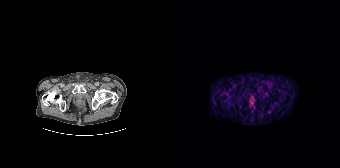
{"modality":"PSMA PET/CT","view":"axial","tracer":"[68Ga]Ga-PSMA-11","image_size":[340,168],"boxes_on":"pet_panel","coord_format":"x0,y0,x1,y1","lesion_bboxes":[],"small_foci_centers":[[250,101]]}